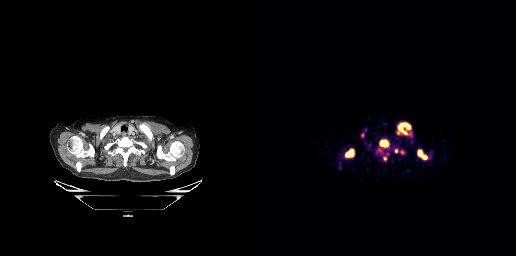
Coordinates are pixels of the whole 516×256 image, on the PET (right) panel. PSMA-avid tumor lesion bounding boxes (x0,y0,x1,y1): [397,122,411,134]; [346,149,353,156]; [418,150,426,158]; [380,140,388,146]. Small PSMA-avid foci (2 to 4 PET voxels across) near (center x, center y): (396, 151); (402, 152); (362, 135).